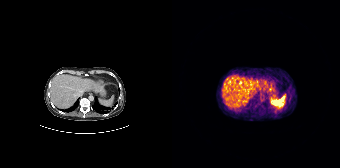
Negative for PSMA-avid disease on this slice. Left: CT. Right: PSMA PET, same axial level, 68Ga-PSMA tracer. PET matrix 168×168, 4.1 mm in-plane voxel size.